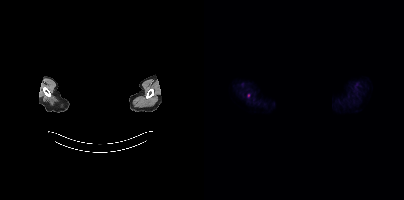
Left: CT. Right: PSMA PET, same axial level, [18F]PSMA-1007 tracer. PET matrix 200×200, 4.1 mm in-plane voxel size. Facial anatomy redacted by setting a rectangular region of the head to black. Coordinates are pixels of the whole 404×200 image, on the PET (right) panel. Small PSMA-avid focus (2 to 4 PET voxels across) near (center x, center y): (248, 95).